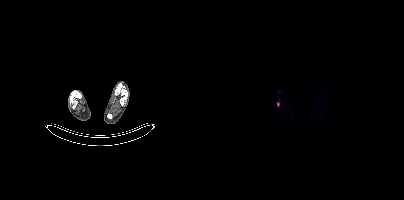
Left: CT. Right: PSMA PET, same axial level, 18F tracer. Slice 42 of 963.
Coordinates are pixels of the whole 404×200 image, on the PET (right) panel. PSMA-avid tumor lesion bounding boxes:
| # | x0 | y0 | x1 | y1 |
|---|---|---|---|---|
| 1 | 277 | 102 | 279 | 106 |